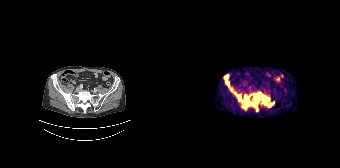
modality: PSMA PET/CT | tracer: 68Ga | view: axial
Coordinates are pixels of the whole 340×168 image, on the PET (right) panel. (showing 8 of 10 foci) PSMA-avid tumor lesion bounding boxes (x0,y0,x1,y1): [253,92,269,105] [242,95,251,110] [268,102,274,106] [238,96,240,100] [225,76,228,80]. Small PSMA-avid foci (2 to 4 PET voxels across) near (center x, center y): (227, 83) (256, 109) (231, 89).